- Left: CT. Right: PSMA PET, same axial level, [68Ga]Ga-PSMA-11 tracer
- PET matrix 256×256, 2.7 mm in-plane voxel size
- the face region was removed for patient privacy by blanking a rectangle over the head
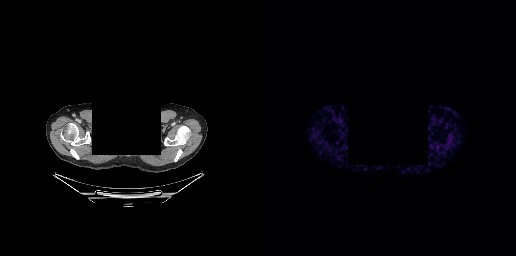
Findings: Negative for PSMA-avid disease on this slice.